Left: CT. Right: PSMA PET, same axial level, [18F]PSMA-1007 tracer.
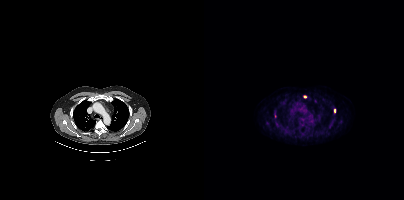
Coordinates are pixels of the whole 404×200 image, on the PET (right) panel. (showing 2 of 4 foci) Small PSMA-avid foci (2 to 4 PET voxels across) near (center x, center y): (304, 96) (334, 110).